Two-panel axial: CT | PSMA PET, [18F]PSMA-1007 tracer. PET matrix 256×256, 2.7 mm in-plane voxel size.
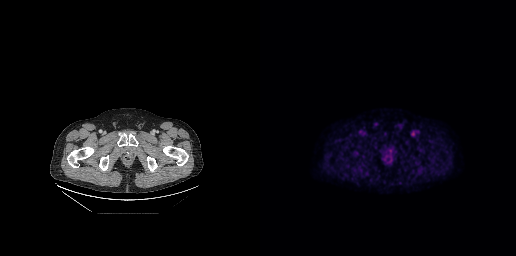
No PSMA-avid tumor lesions on this slice.